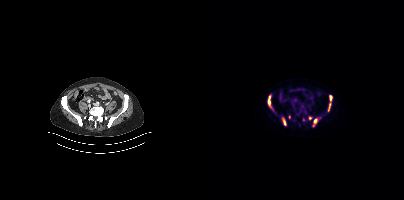
Coordinates are pixels of the whole 404×200 image, on the PET (right) panel. PSMA-avid tumor lesion bounding boxes (partial; 1 more focus not listed):
| # | x0 | y0 | x1 | y1 |
|---|---|---|---|---|
| 1 | 267 | 100 | 271 | 107 |
| 2 | 282 | 118 | 286 | 125 |
| 3 | 329 | 95 | 332 | 100 |
| 4 | 328 | 103 | 330 | 111 |
| 5 | 314 | 119 | 316 | 123 |
Small PSMA-avid foci (2 to 4 PET voxels across) near (center x, center y): (303, 119); (310, 118); (269, 96); (289, 117).
Two-panel axial: CT | PSMA PET, 18F tracer. Acquired on Siemens Biograph mCT Flow 20.